Paired axial CT (left) and PSMA PET (right), 18F tracer. Acquired on Siemens Biograph mCT Flow 20.
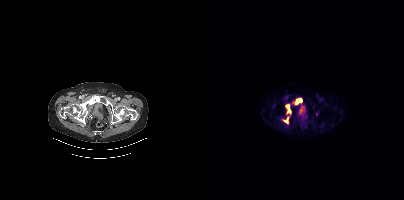
Coordinates are pixels of the whole 404×200 image, on the PET (right) panel. PSMA-avid tumor lesion bounding boxes:
| # | x0 | y0 | x1 | y1 |
|---|---|---|---|---|
| 1 | 295 | 98 | 302 | 104 |
| 2 | 286 | 105 | 290 | 112 |
| 3 | 285 | 117 | 288 | 122 |